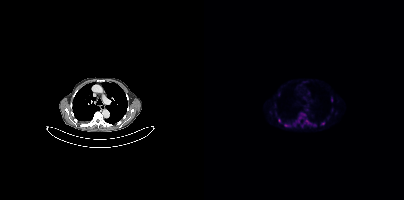
{"modality":"PSMA PET/CT","view":"axial","tracer":"18F","image_size":[404,200],"boxes_on":"pet_panel","coord_format":"x0,y0,x1,y1","partial":true,"lesion_bboxes":[],"small_foci_centers":[[322,123],[286,125],[279,120],[306,120],[314,124]]}